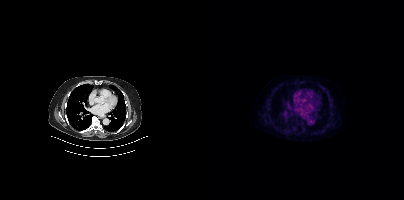
This slice has no annotated PSMA-avid lesion. Paired axial CT (left) and PSMA PET (right), [18F]PSMA-1007 tracer. Acquired on Siemens Biograph mCT Flow 20. PET matrix 200×200, 4.1 mm in-plane voxel size.